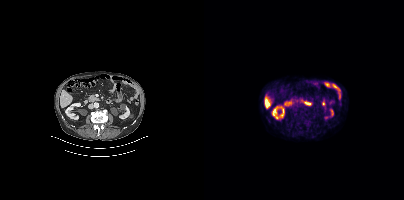
Findings: This slice has no annotated PSMA-avid lesion.
Technique: Two-panel axial: CT | PSMA PET, [18F]PSMA-1007 tracer.